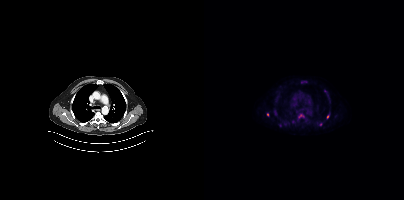
modality: PSMA PET/CT | tracer: 18F-PSMA | view: axial
Coordinates are pixels of the whole 404×200 image, on the PET (right) panel. Small PSMA-avid foci (2 to 4 PET voxels across) near (center x, center y): (321, 124); (267, 114); (327, 116).